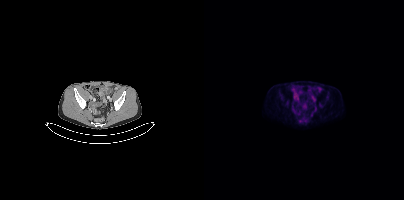
This slice has no annotated PSMA-avid lesion.